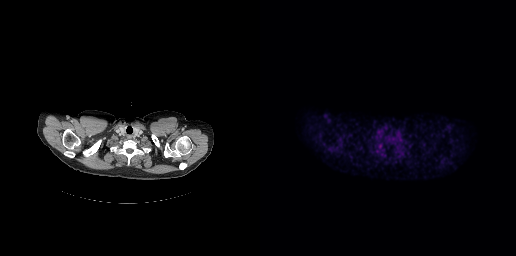
{"modality":"PSMA PET/CT","view":"axial","tracer":"[18F]PSMA-1007","image_size":[516,256],"boxes_on":"pet_panel","coord_format":"x0,y0,x1,y1","psma_avid_lesions":false}